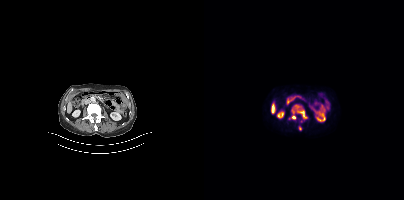
Coordinates are pixels of the whole 404×200 image, on the PET (right) panel. PSMA-avid tumor lesion bounding boxes (x0, y0)-(x1, y1): (289, 104)-(307, 119); (298, 126)-(301, 130). Small PSMA-avid focus (2 to 4 PET voxels across) near (center x, center y): (301, 121).